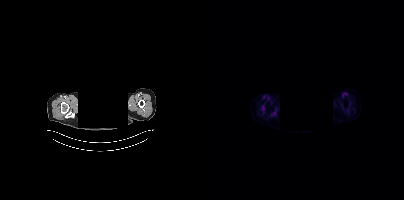
{"modality":"PSMA PET/CT","view":"axial","tracer":"18F","image_size":[404,200],"boxes_on":"pet_panel","coord_format":"x0,y0,x1,y1","redaction":"rectangular block over head set to black","psma_avid_lesions":false}